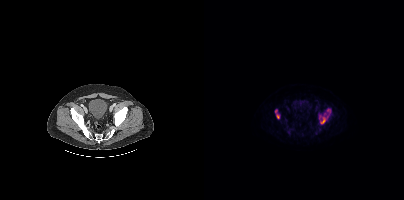
{"modality":"PSMA PET/CT","view":"axial","tracer":"18F-PSMA","image_size":[404,200],"boxes_on":"pet_panel","coord_format":"x0,y0,x1,y1","lesion_bboxes":[[318,109,330,124],[275,109,279,118]]}